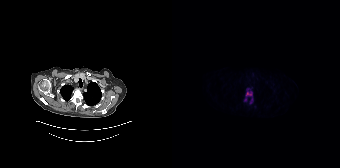
Coordinates are pixels of the whole 340×168 image, on the PET (right) panel. (showing 1 of 2 foci) PSMA-avid tumor lesion bounding box (x0,y0,x1,y1): [244,91,252,103].